modality: PSMA PET/CT | tracer: [18F]PSMA-1007 | view: axial
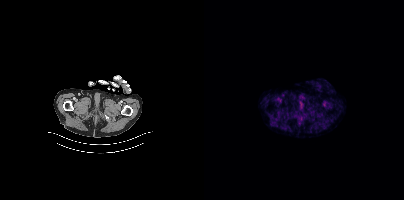
Negative for PSMA-avid disease on this slice.